Two-panel axial: CT | PSMA PET, 18F tracer. Slice position z = -370 mm. PET matrix 200×200, 4.1 mm in-plane voxel size.
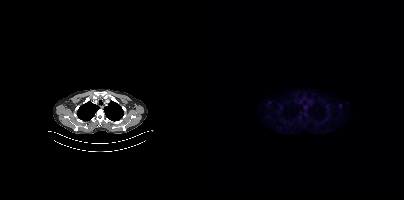
Negative for PSMA-avid disease on this slice.